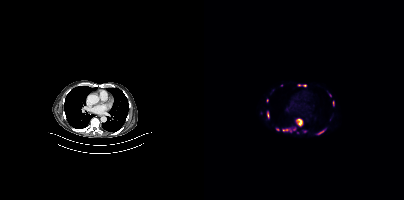
{"image_size":[404,200],"boxes_on":"pet_panel","coord_format":"x0,y0,x1,y1","partial":true,"lesion_bboxes":[[296,118,302,126],[282,127,295,132],[317,129,325,134],[298,84,306,86],[267,111,269,117],[333,101,334,105]],"small_foci_centers":[[277,129],[267,100],[305,131],[297,132]],"modality":"PSMA PET/CT","view":"axial","tracer":"18F"}